- Two-panel axial: CT | PSMA PET, 18F-PSMA tracer
- PET matrix 200×200, 4.1 mm in-plane voxel size
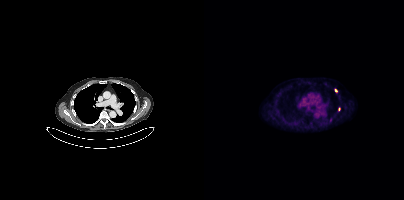
Findings: Coordinates are pixels of the whole 404×200 image, on the PET (right) panel. (showing 1 of 2 foci) Small PSMA-avid focus (2 to 4 PET voxels across) near (center x, center y): (335, 90).